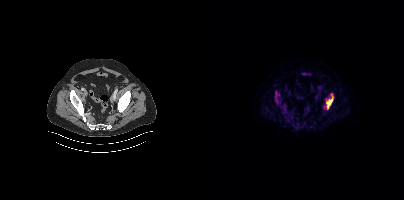
Coordinates are pixels of the whole 404×200 image, on the PET (right) panel. PSMA-avid tumor lesion bounding boxes:
| # | x0 | y0 | x1 | y1 |
|---|---|---|---|---|
| 1 | 326 | 94 | 333 | 109 |
Small PSMA-avid focus (2 to 4 PET voxels across) near (center x, center y): (278, 94).
Two-panel axial: CT | PSMA PET, 18F-PSMA tracer. Acquired on Siemens Biograph mCT Flow 20.